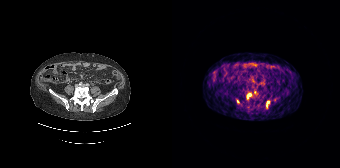
{"modality":"PSMA PET/CT","view":"axial","tracer":"68Ga-PSMA","image_size":[340,168],"boxes_on":"pet_panel","coord_format":"x0,y0,x1,y1","partial":true,"lesion_bboxes":[[247,93,250,98],[266,101,269,106]],"small_foci_centers":[[237,101]]}